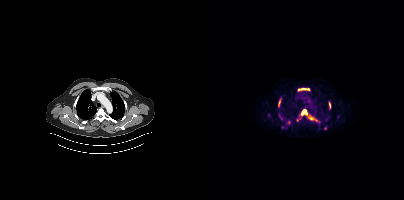
Left: CT. Right: PSMA PET, same axial level, 18F-PSMA tracer. Acquired on Siemens Biograph mCT Flow 20. Slice 321 of 429. PET matrix 200×200, 4.1 mm in-plane voxel size.
Coordinates are pixels of the whole 404×200 image, on the PET (right) panel. PSMA-avid tumor lesion bounding boxes (partial; 1 more focus not listed):
| # | x0 | y0 | x1 | y1 |
|---|---|---|---|---|
| 1 | 301 | 109 | 306 | 115 |
| 2 | 278 | 98 | 281 | 106 |
| 3 | 301 | 88 | 309 | 89 |
| 4 | 329 | 102 | 330 | 108 |
Small PSMA-avid foci (2 to 4 PET voxels across) near (center x, center y): (288, 122); (311, 118); (319, 121); (298, 89).